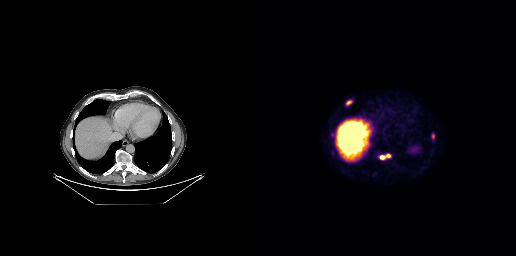
Findings: Coordinates are pixels of the whole 516×256 image, on the PET (right) panel. PSMA-avid tumor lesion bounding boxes (x0, y0)-(x1, y1): (379, 153)-(391, 159) / (345, 100)-(352, 105) / (431, 133)-(434, 139).
Technique: Two-panel axial: CT | PSMA PET, 18F tracer. slice 168 of 263. PET matrix 256×256, 2.7 mm in-plane voxel size.